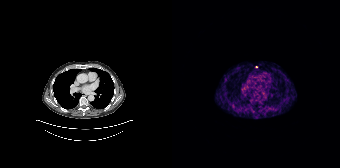
Left: CT. Right: PSMA PET, same axial level, 68Ga tracer. Acquired on Siemens Biograph 64-4R TruePoint. Slice 141 of 195. Only PSMA-avid lesion pieces thinner than 2 PET voxels on this slice (not listed).